modality: PSMA PET/CT | tracer: 18F | view: axial
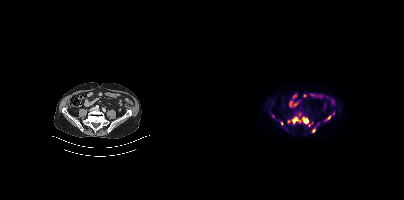
Coordinates are pixels of the whole 404×200 image, on the PET (right) panel. (showing 7 of 8 foci) PSMA-avid tumor lesion bounding boxes (x1, y1, x2, y2): x1=303 y1=118 x2=308 y2=123 / x1=292 y1=118 x2=297 y2=122 / x1=327 y1=115 x2=331 y2=119. Small PSMA-avid foci (2 to 4 PET voxels across) near (center x, center y): (313, 130) / (273, 116) / (333, 113) / (281, 123).